Technique: Paired axial CT (left) and PSMA PET (right), 18F tracer. acquired on GE Discovery 690. slice 118 of 299.
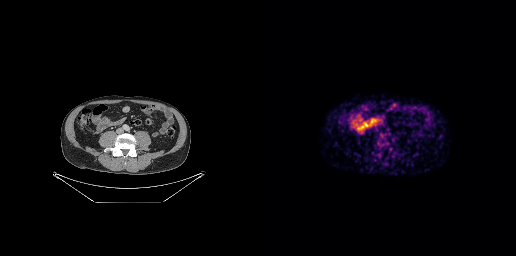
Findings: This slice has no annotated PSMA-avid lesion.